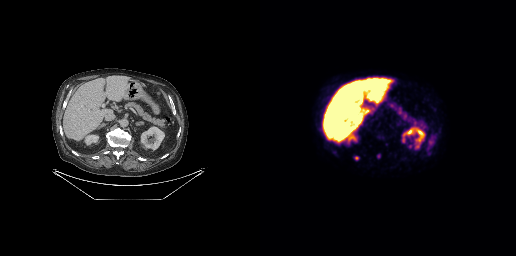
Coordinates are pixels of the whole 516×256 image, on the PET (right) panel. (showing 2 of 3 foci) Small PSMA-avid foci (2 to 4 PET voxels across) near (center x, center y): (356, 157); (429, 153).